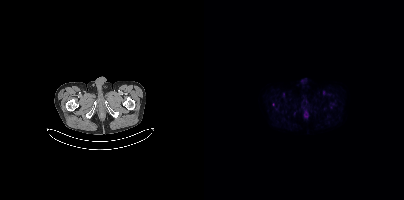
Paired axial CT (left) and PSMA PET (right), 18F-PSMA tracer. Acquired on Siemens Biograph mCT Flow 20. Coordinates are pixels of the whole 404×200 image, on the PET (right) panel. (showing 1 of 2 foci) PSMA-avid tumor lesion bounding box (x0,y0,x1,y1): [304,111,308,117].